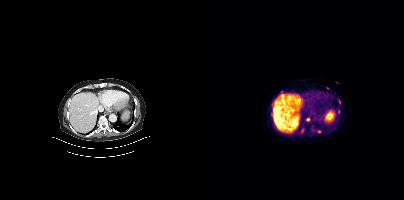
Findings: Coordinates are pixels of the whole 404×200 image, on the PET (right) panel. PSMA-avid tumor lesion bounding box (x1, y1, x2, y2): x1=300 y1=128 x2=304 y2=133. Small PSMA-avid foci (2 to 4 PET voxels across) near (center x, center y): (281, 92); (338, 111); (308, 119); (319, 131); (339, 101); (327, 87).
Technique: Left: CT. Right: PSMA PET, same axial level, 18F-PSMA tracer. acquired on Siemens Biograph mCT Flow 20. PET matrix 200×200, 4.1 mm in-plane voxel size.